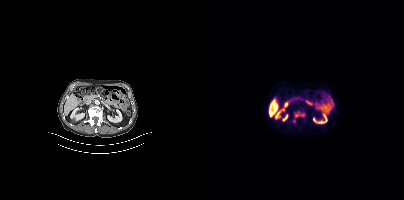
{"image_size":[404,200],"boxes_on":"pet_panel","coord_format":"x0,y0,x1,y1","lesion_bboxes":[[295,111,304,117]],"small_foci_centers":[[294,121]],"modality":"PSMA PET/CT","view":"axial","tracer":"18F-PSMA"}